Left: CT. Right: PSMA PET, same axial level, 18F tracer. Acquired on Siemens Biograph mCT Flow 20. PET matrix 200×200, 4.1 mm in-plane voxel size.
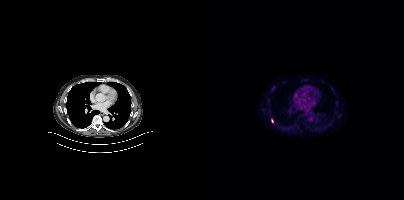
Coordinates are pixels of the whole 404×200 image, on the PET (right) panel. (showing 1 of 2 foci) Small PSMA-avid focus (2 to 4 PET voxels across) near (center x, center y): (273, 87).